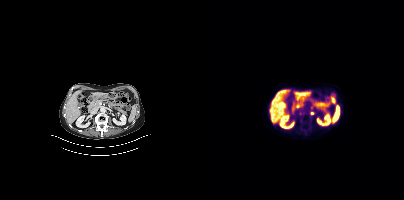
{"modality":"PSMA PET/CT","view":"axial","tracer":"18F-PSMA","image_size":[404,200],"boxes_on":"pet_panel","coord_format":"x0,y0,x1,y1","partial":true,"lesion_bboxes":[],"small_foci_centers":[[312,113]]}